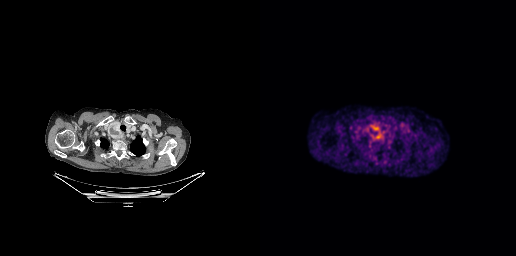
Findings: Coordinates are pixels of the whole 516×256 image, on the PET (right) panel. PSMA-avid tumor lesion bounding box (x0,y0,x1,y1): [371,129,382,140].
- Two-panel axial: CT | PSMA PET, [18F]PSMA-1007 tracer
- slice 220 of 263